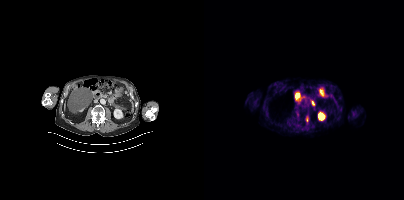
{"modality":"PSMA PET/CT","view":"axial","tracer":"18F-PSMA","image_size":[404,200],"boxes_on":"pet_panel","coord_format":"x0,y0,x1,y1","lesion_bboxes":[[306,116,308,122]]}